Paired axial CT (left) and PSMA PET (right), 18F-PSMA tracer. Slice position z = -1174 mm. PET matrix 200×200, 4.1 mm in-plane voxel size.
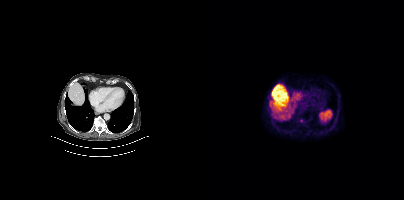
No tumor lesions annotated on this slice.